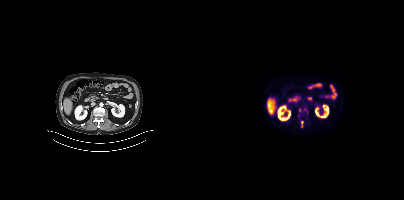
Findings: Coordinates are pixels of the whole 404×200 image, on the PET (right) panel. (showing 1 of 2 foci) PSMA-avid tumor lesion bounding box (x0,y0,x1,y1): [301,121,303,126].
Technique: Paired axial CT (left) and PSMA PET (right), 18F tracer.